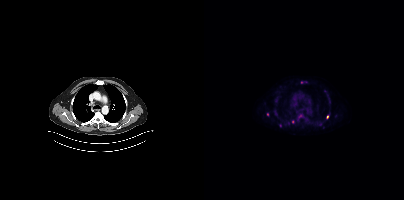
Coordinates are pixels of the whole 404×200 image, on the PET (right) panel. Small PSMA-avid foci (2 to 4 PET voxels across) near (center x, center y): (327, 117); (301, 82); (267, 114); (320, 124). Paired axial CT (left) and PSMA PET (right), [18F]PSMA-1007 tracer. Acquired on Siemens Biograph mCT Flow 20. Slice position z = -302 mm. PET matrix 200×200, 4.1 mm in-plane voxel size.